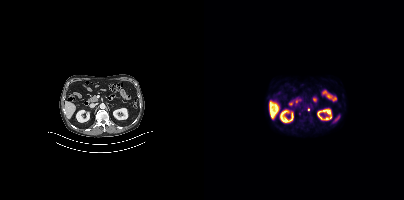
Coordinates are pixels of the whole 404×200 image, on the PET (right) panel. Small PSMA-avid focus (2 to 4 PET voxels across) near (center x, center y): (308, 109). Left: CT. Right: PSMA PET, same axial level, 18F tracer. Acquired on Siemens Biograph mCT Flow 20. Slice 210 of 421. PET matrix 200×200, 4.1 mm in-plane voxel size.